Left: CT. Right: PSMA PET, same axial level, 68Ga tracer. PET matrix 168×168, 4.1 mm in-plane voxel size.
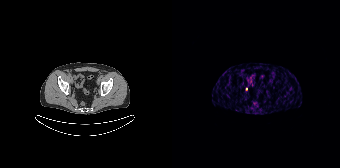
Coordinates are pixels of the whole 340×168 image, on the PET (right) panel. Small PSMA-avid focus (2 to 4 PET voxels across) near (center x, center y): (246, 89).